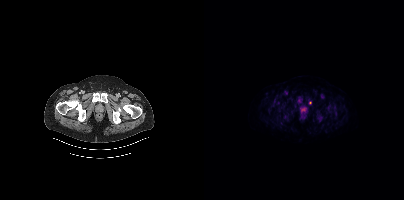
Coordinates are pixels of the whole 404×200 image, on the PET (right) panel. PSMA-avid tumor lesion bounding boxes (x1, y1, x2, y2): x1=301 y1=107 x2=306 y2=112; x1=317 y1=114 x2=322 y2=119; x1=297 y1=98 x2=301 y2=103; x1=334 y1=112 x2=337 y2=116; x1=271 y1=103 x2=274 y2=107. Small PSMA-avid foci (2 to 4 PET voxels across) near (center x, center y): (328, 107); (279, 109); (308, 99); (310, 102).